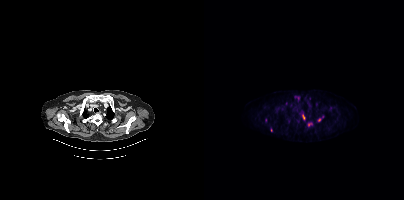
Coordinates are pixels of the whole 404×200 image, on the PET (right) panel. PSMA-avid tumor lesion bounding boxes (partial; 2 more foci not listed):
| # | x0 | y0 | x1 | y1 |
|---|---|---|---|---|
| 1 | 302 | 114 | 305 | 120 |
Small PSMA-avid foci (2 to 4 PET voxels across) near (center x, center y): (319, 119); (331, 107); (309, 124); (316, 104); (297, 97).
Two-panel axial: CT | PSMA PET, 18F tracer.